- Two-panel axial: CT | PSMA PET, 18F-PSMA tracer
- acquired on Siemens Biograph mCT Flow 20
- slice position z = -883 mm
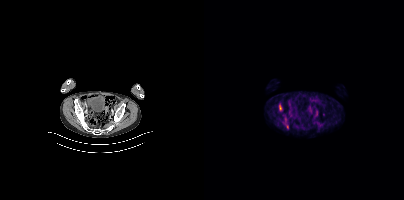
Findings: Coordinates are pixels of the whole 404×200 image, on the PET (right) panel. PSMA-avid tumor lesion bounding box (x1, y1, x2, y2): x1=279 y1=105 x2=281 y2=109. Small PSMA-avid focus (2 to 4 PET voxels across) near (center x, center y): (287, 126).